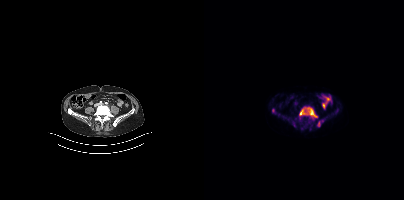
Coordinates are pixels of the whole 404×200 image, on the PET (right) panel. PSMA-avid tumor lesion bounding boxes (partial; 1 more focus not listed):
| # | x0 | y0 | x1 | y1 |
|---|---|---|---|---|
| 1 | 300 | 108 | 317 | 117 |
| 2 | 293 | 121 | 295 | 126 |
| 3 | 318 | 121 | 320 | 126 |
Small PSMA-avid focus (2 to 4 PET voxels across) near (center x, center y): (273, 110).
Paired axial CT (left) and PSMA PET (right), 18F-PSMA tracer. Acquired on Siemens Biograph mCT Flow 20. PET matrix 200×200, 4.1 mm in-plane voxel size.